Technique: Two-panel axial: CT | PSMA PET, 18F-PSMA tracer. PET matrix 200×200, 4.1 mm in-plane voxel size.
Note: The face region was removed for patient privacy by blanking a rectangle over the head.
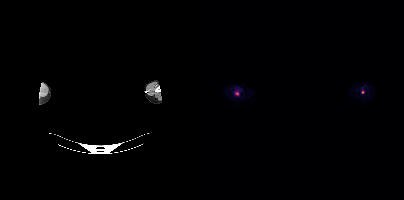
Findings: Coordinates are pixels of the whole 404×200 image, on the PET (right) panel. Small PSMA-avid foci (2 to 4 PET voxels across) near (center x, center y): (236, 93); (362, 92).